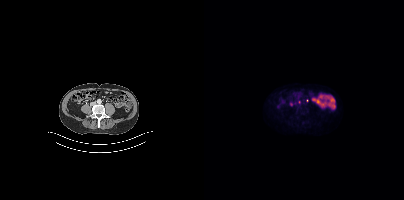
- Left: CT. Right: PSMA PET, same axial level, [18F]PSMA-1007 tracer
- slice position z = -1436 mm
Findings: Coordinates are pixels of the whole 404×200 image, on the PET (right) panel. (showing 1 of 3 foci) Small PSMA-avid focus (2 to 4 PET voxels across) near (center x, center y): (291, 104).